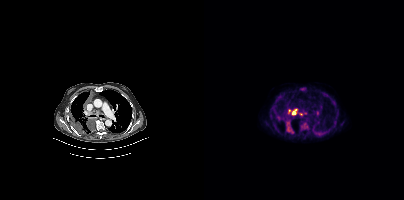
Coordinates are pixels of the whole 404×200 image, on the PET (right) panel. PSMA-avid tumor lesion bounding boxes (x0,y0,x1,y1): [284,119,293,133], [301,123,308,129], [291,109,296,115], [288,109,290,113]. Small PSMA-avid foci (2 to 4 PET voxels across) near (center x, center y): (300, 113), (279, 119).
modality: PSMA PET/CT | tracer: 18F | view: axial